- Left: CT. Right: PSMA PET, same axial level, 18F tracer
- PET matrix 200×200, 4.1 mm in-plane voxel size
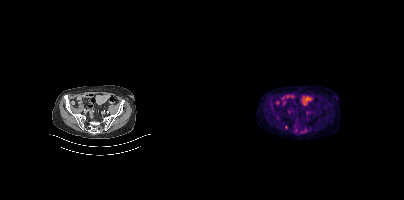
Findings: Coordinates are pixels of the whole 404×200 image, on the PET (right) panel. Small PSMA-avid focus (2 to 4 PET voxels across) near (center x, center y): (285, 127).